Left: CT. Right: PSMA PET, same axial level, 18F-PSMA tracer. Slice 284 of 389.
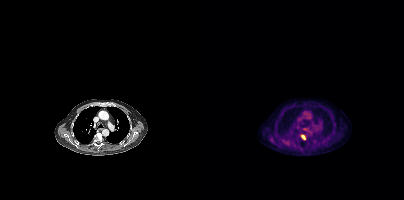
Coordinates are pixels of the whole 404×200 image, on the PET (right) panel. PSMA-avid tumor lesion bounding boxes:
| # | x0 | y0 | x1 | y1 |
|---|---|---|---|---|
| 1 | 301 | 134 | 305 | 139 |